modality: PSMA PET/CT | tracer: [68Ga]Ga-PSMA-11 | view: axial
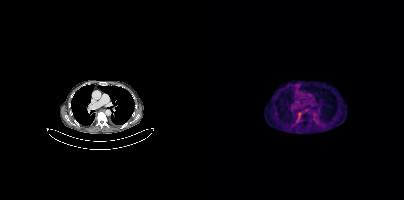
This slice has no annotated PSMA-avid lesion.